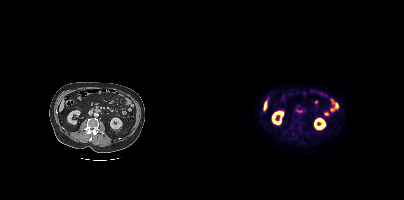
{"image_size":[404,200],"boxes_on":"pet_panel","coord_format":"x0,y0,x1,y1","psma_avid_lesions":false,"modality":"PSMA PET/CT","view":"axial","tracer":"18F-PSMA"}